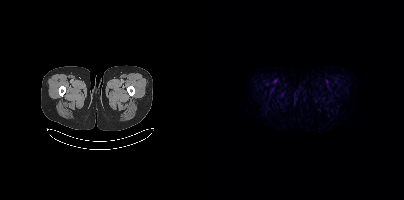
- Left: CT. Right: PSMA PET, same axial level, [18F]PSMA-1007 tracer
- acquired on Siemens Biograph mCT Flow 20
- slice 27 of 435
Findings: Only PSMA-avid lesion pieces thinner than 2 PET voxels on this slice (not listed).